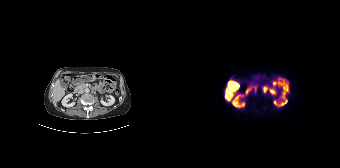
- Paired axial CT (left) and PSMA PET (right), 18F-PSMA tracer
- acquired on Siemens Biograph 64-4R TruePoint
- PET matrix 168×168, 4.1 mm in-plane voxel size
Findings: Coordinates are pixels of the whole 340×168 image, on the PET (right) panel. Small PSMA-avid focus (2 to 4 PET voxels across) near (center x, center y): (264, 90).